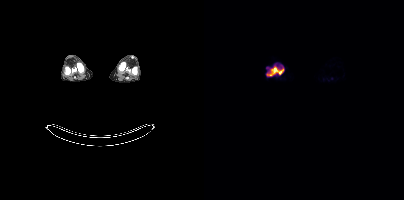
Two-panel axial: CT | PSMA PET, [18F]PSMA-1007 tracer.
Coordinates are pixels of the whole 404×200 image, on the PET (right) panel. PSMA-avid tumor lesion bounding boxes:
| # | x0 | y0 | x1 | y1 |
|---|---|---|---|---|
| 1 | 267 | 67 | 283 | 75 |